Left: CT. Right: PSMA PET, same axial level, 18F tracer. PET matrix 200×200, 4.1 mm in-plane voxel size.
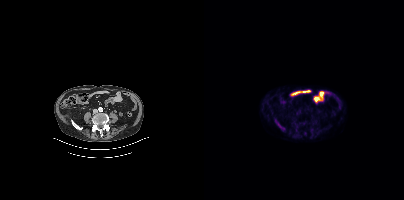
Coordinates are pixels of the whole 404×200 image, on the PET (right) panel. PSMA-avid tumor lesion bounding boxes:
| # | x0 | y0 | x1 | y1 |
|---|---|---|---|---|
| 1 | 275 | 119 | 285 | 130 |